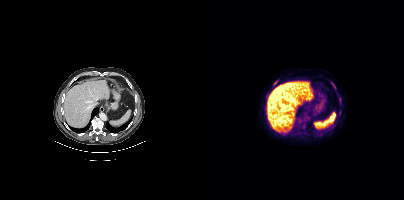
Left: CT. Right: PSMA PET, same axial level, [18F]PSMA-1007 tracer. Slice 254 of 438.
Coordinates are pixels of the whole 404×200 image, on the PET (right) panel. PSMA-avid tumor lesion bounding boxes:
| # | x0 | y0 | x1 | y1 |
|---|---|---|---|---|
| 1 | 331 | 82 | 335 | 88 |
Small PSMA-avid focus (2 to 4 PET voxels across) near (center x, center y): (275, 83).